Paired axial CT (left) and PSMA PET (right), 68Ga-PSMA tracer.
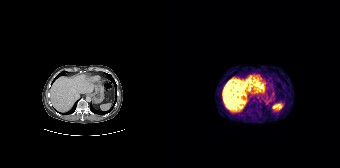
Negative for PSMA-avid disease on this slice.